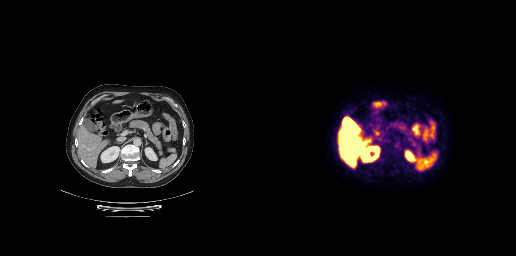
Technique: Left: CT. Right: PSMA PET, same axial level, 18F tracer.
Findings: This slice has no annotated PSMA-avid lesion.